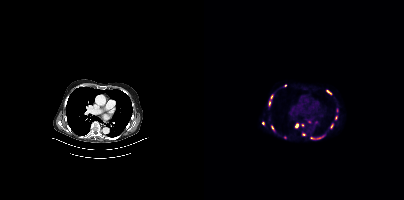
Coordinates are pixels of the whole 404×200 image, on the PET (right) panel. (showing 13 of 15 foci) PSMA-avid tumor lesion bounding boxes (x0,y0,x1,y1): [295,123,298,127]; [330,124,333,128]; [327,90,331,93]. Small PSMA-avid foci (2 to 4 PET voxels across) near (center x, center y): (271, 96); (269, 102); (302, 125); (312, 137); (318, 137); (262, 123); (272, 127); (303, 134); (285, 85); (284, 137).